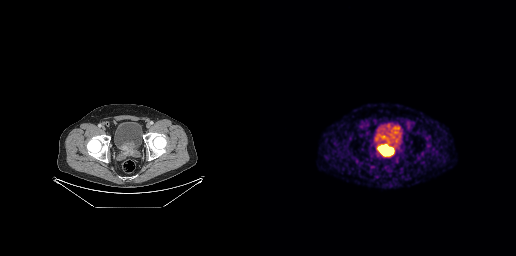
{"modality":"PSMA PET/CT","view":"axial","tracer":"68Ga-PSMA","image_size":[516,256],"boxes_on":"pet_panel","coord_format":"x0,y0,x1,y1","lesion_bboxes":[[378,144,393,155]]}